- Paired axial CT (left) and PSMA PET (right), 18F tracer
- slice position z = -555 mm
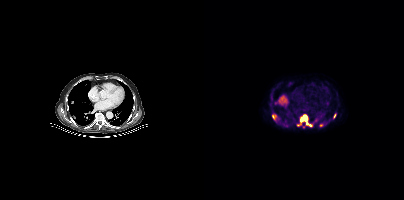
Findings: Coordinates are pixels of the whole 404×200 image, on the PET (right) panel. (showing 5 of 6 foci) PSMA-avid tumor lesion bounding boxes (x0, y0)-(x1, y1): (297, 115)-(312, 126) / (272, 114)-(276, 119) / (319, 124)-(323, 126). Small PSMA-avid foci (2 to 4 PET voxels across) near (center x, center y): (276, 102) / (334, 115).